- Left: CT. Right: PSMA PET, same axial level, 68Ga tracer
- acquired on Siemens Biograph mCT Flow 20
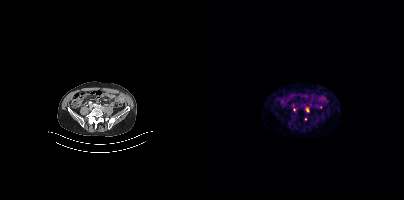
Findings: Coordinates are pixels of the whole 404×200 image, on the PET (right) panel. (showing 1 of 3 foci) Small PSMA-avid focus (2 to 4 PET voxels across) near (center x, center y): (307, 109).